Technique: Two-panel axial: CT | PSMA PET, 18F-PSMA tracer. slice position z = -216 mm. PET matrix 200×200, 4.1 mm in-plane voxel size.
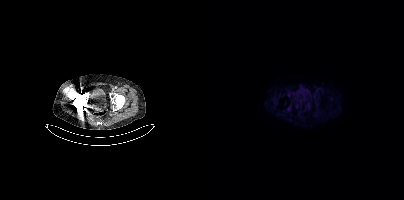
Findings: Negative for PSMA-avid disease on this slice.